modality: PSMA PET/CT | tracer: 18F | view: axial
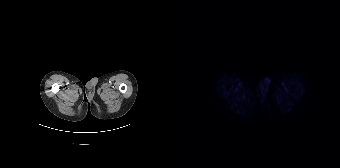
Negative for PSMA-avid disease on this slice.